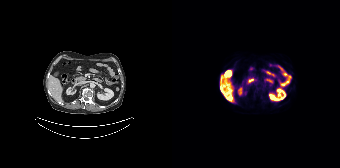
Findings: Coordinates are pixels of the whole 340×168 image, on the PET (right) panel. Small PSMA-avid focus (2 to 4 PET voxels across) near (center x, center y): (221, 88).
Technique: Left: CT. Right: PSMA PET, same axial level, 18F tracer. acquired on Siemens Biograph 64-4R TruePoint. PET matrix 168×168, 4.1 mm in-plane voxel size.